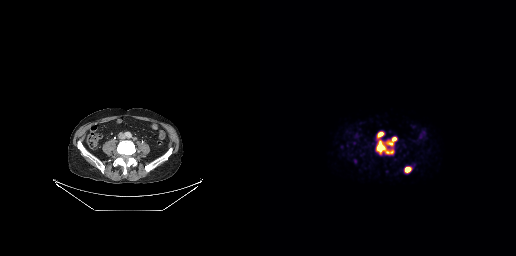
{"modality":"PSMA PET/CT","view":"axial","tracer":"[68Ga]Ga-PSMA-11","image_size":[516,256],"boxes_on":"pet_panel","coord_format":"x0,y0,x1,y1","lesion_bboxes":[[377,141,393,154],[387,137,396,145],[405,167,410,172],[378,132,382,137]]}